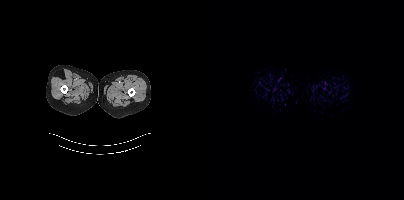
{"modality":"PSMA PET/CT","view":"axial","tracer":"[18F]PSMA-1007","image_size":[404,200],"boxes_on":"pet_panel","coord_format":"x0,y0,x1,y1","psma_avid_lesions":false}